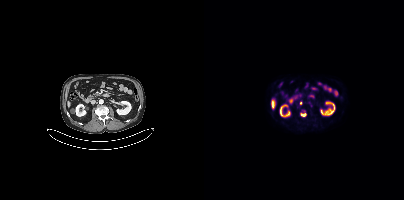
Paired axial CT (left) and PSMA PET (right), 18F-PSMA tracer. Slice 180 of 403. PET matrix 200×200, 4.1 mm in-plane voxel size. Coordinates are pixels of the whole 404×200 image, on the PET (right) panel. (showing 2 of 3 foci) PSMA-avid tumor lesion bounding box (x0,y0,x1,y1): [301,113,305,116]. Small PSMA-avid focus (2 to 4 PET voxels across) near (center x, center y): (300, 102).